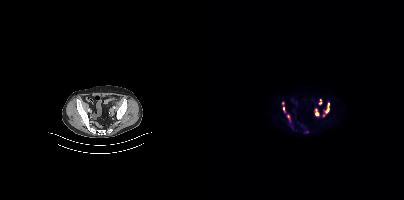
- Paired axial CT (left) and PSMA PET (right), [18F]PSMA-1007 tracer
- slice 82 of 403
- PET matrix 200×200, 4.1 mm in-plane voxel size
Findings: Coordinates are pixels of the whole 404×200 image, on the PET (right) panel. (showing 7 of 8 foci) PSMA-avid tumor lesion bounding boxes (x0, y0)-(x1, y1): (323, 103)-(329, 116) / (315, 109)-(318, 115) / (283, 107)-(285, 112) / (287, 114)-(289, 118). Small PSMA-avid foci (2 to 4 PET voxels across) near (center x, center y): (320, 103) / (320, 99) / (282, 102).